modality: PSMA PET/CT | tracer: 68Ga | view: axial
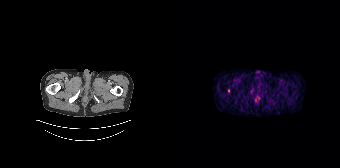
Coordinates are pixels of the whole 340×168 image, on the PET (right) panel. Small PSMA-avid focus (2 to 4 PET voxels across) near (center x, center y): (228, 90).